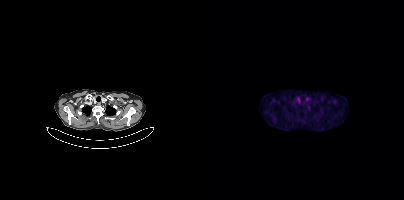
No PSMA-avid tumor lesions on this slice.